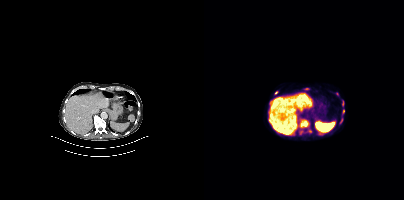
Coordinates are pixels of the whole 404×200 image, on the PET (right) panel. (showing 8 of 9 foci) PSMA-avid tumor lesion bounding boxes (x0,y0,x1,y1): [300,120,308,127] [342,109,344,113] [342,101,343,106]. Small PSMA-avid foci (2 to 4 PET voxels across) near (center x, center y): (310, 131) (301, 132) (276, 92) (337, 93) (306, 88).
modality: PSMA PET/CT | tracer: 18F | view: axial